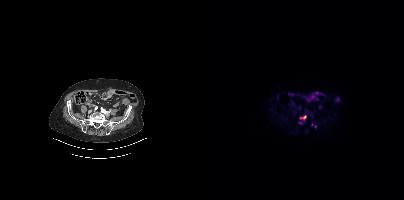
Coordinates are pixels of the whole 404×200 image, on the PET (right) panel. (showing 3 of 4 foci) PSMA-avid tumor lesion bounding box (x1, y1, x2, y2): x1=299 y1=115 x2=306 y2=120. Small PSMA-avid foci (2 to 4 PET voxels across) near (center x, center y): (300, 123) | (315, 126).